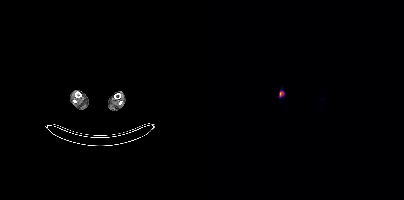
Coordinates are pixels of the whole 404×200 image, on the PET (right) panel. PSMA-avid tumor lesion bounding box (x0, y0)-(x1, y1): (279, 91)-(283, 96).
modality: PSMA PET/CT | tracer: [18F]PSMA-1007 | view: axial